Two-panel axial: CT | PSMA PET, 18F tracer. Acquired on GE Discovery 690. PET matrix 256×256, 2.7 mm in-plane voxel size.
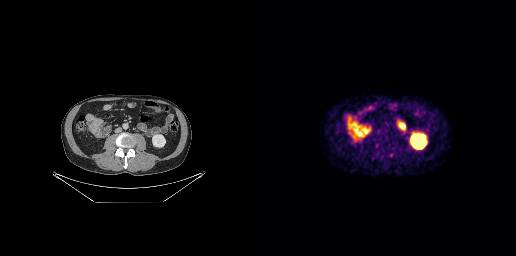
Only PSMA-avid lesion pieces thinner than 2 PET voxels on this slice (not listed).